modality: PSMA PET/CT | tracer: 18F | view: axial | PET matrix: 200×200
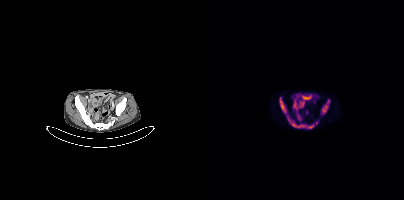
Coordinates are pixels of the whole 404×200 image, on the PET (right) panel. PSMA-avid tumor lesion bounding boxes (x1, y1, x2, y2): x1=287 y1=115 x2=313 y2=128; x1=322 y1=100 x2=330 y2=113; x1=279 y1=97 x2=286 y2=113. Small PSMA-avid focus (2 to 4 PET voxels across) near (center x, center y): (316, 123).